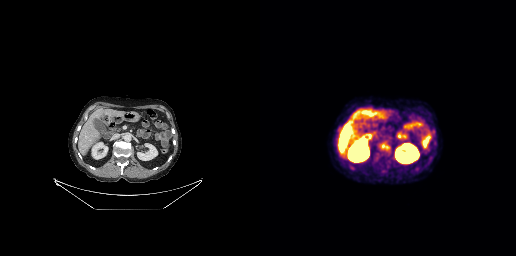
Coordinates are pixels of the whole 516×256 image, on the PET (right) panel. Small PSMA-avid foci (2 to 4 PET voxels across) near (center x, center y): (383, 145); (387, 147). Left: CT. Right: PSMA PET, same axial level, 18F-PSMA tracer. Slice position z = -477 mm. PET matrix 256×256, 2.7 mm in-plane voxel size.